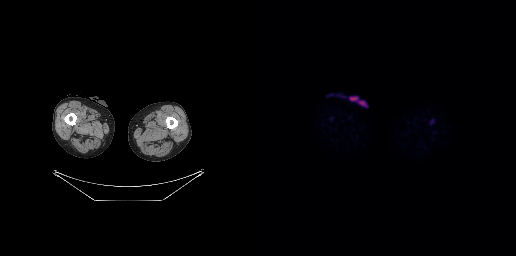
Findings: This slice has no annotated PSMA-avid lesion.
Technique: Left: CT. Right: PSMA PET, same axial level, 18F-PSMA tracer. acquired on GE Discovery 690. PET matrix 256×256, 2.7 mm in-plane voxel size.